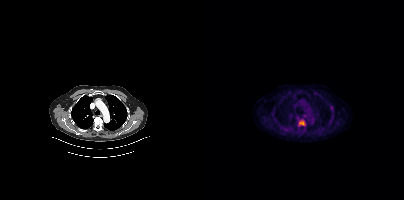
{"image_size":[404,200],"boxes_on":"pet_panel","coord_format":"x0,y0,x1,y1","lesion_bboxes":[[298,119,305,125]],"modality":"PSMA PET/CT","view":"axial","tracer":"[18F]PSMA-1007"}